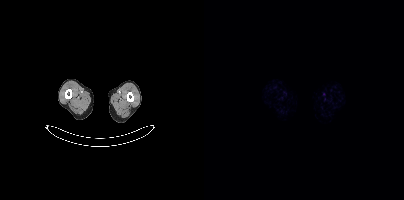
{"modality":"PSMA PET/CT","view":"axial","tracer":"[18F]PSMA-1007","image_size":[404,200],"boxes_on":"pet_panel","coord_format":"x0,y0,x1,y1","psma_avid_lesions":false}